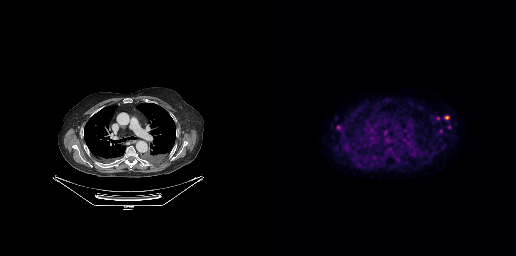
- Paired axial CT (left) and PSMA PET (right), [18F]PSMA-1007 tracer
- PET matrix 256×256, 2.7 mm in-plane voxel size
Findings: Coordinates are pixels of the whole 516×256 image, on the PET (right) panel. PSMA-avid tumor lesion bounding boxes (x1, y1, x2, y2): x1=336 y1=125 x2=340 y2=129 / x1=447 y1=125 x2=451 y2=129. Small PSMA-avid foci (2 to 4 PET voxels across) near (center x, center y): (446, 117) / (437, 118) / (386, 132) / (440, 131).